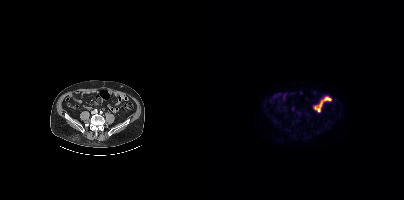
modality: PSMA PET/CT | tracer: 18F-PSMA | view: axial
Negative for PSMA-avid disease on this slice.